Left: CT. Right: PSMA PET, same axial level, 18F-PSMA tracer. Acquired on Siemens Biograph mCT Flow 20.
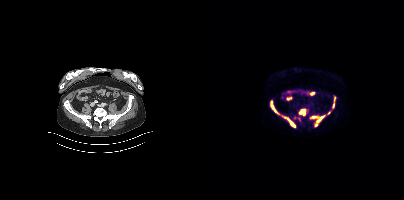
Coordinates are pixels of the whole 404×200 image, on the PET (right) panel. PSMA-avid tumor lesion bounding boxes (x0, y0)-(x1, y1): (312, 115)-(325, 126); (299, 109)-(305, 115); (284, 117)-(295, 127); (271, 101)-(279, 113); (333, 97)-(335, 107). Small PSMA-avid focus (2 to 4 PET voxels across) near (center x, center y): (328, 112).